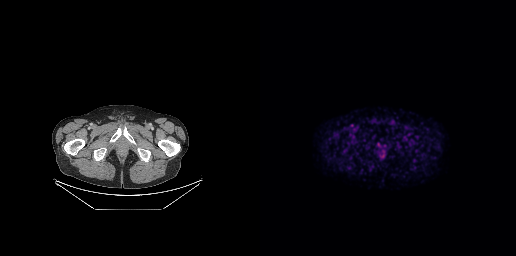
No tumor lesions annotated on this slice.